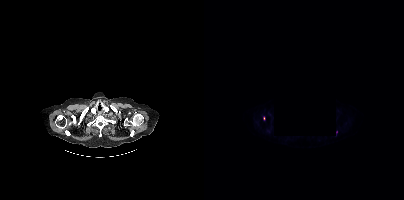
{"modality":"PSMA PET/CT","view":"axial","tracer":"18F","image_size":[404,200],"boxes_on":"pet_panel","coord_format":"x0,y0,x1,y1","deidentification":"region blacked out before release","lesion_bboxes":[],"small_foci_centers":[[264,118]]}